- Left: CT. Right: PSMA PET, same axial level, 68Ga tracer
- PET matrix 200×200, 4.1 mm in-plane voxel size
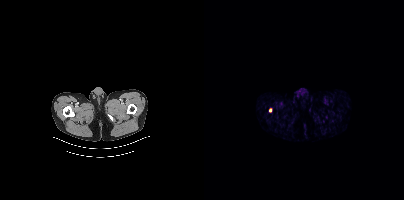
Findings: Coordinates are pixels of the whole 404×200 image, on the PET (right) panel. PSMA-avid tumor lesion bounding box (x0, y0)-(x1, y1): (269, 108)-(271, 112).